Paired axial CT (left) and PSMA PET (right), 18F-PSMA tracer. Acquired on GE Discovery 690. Slice position z = -667 mm. PET matrix 256×256, 2.7 mm in-plane voxel size.
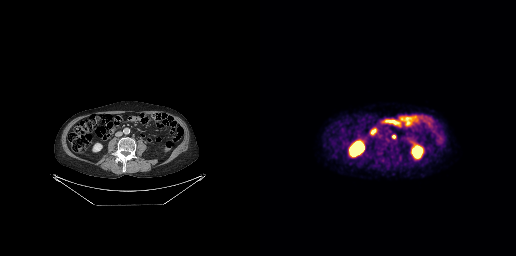
Coordinates are pixels of the whole 516×256 image, on the PET (right) panel. Small PSMA-avid focus (2 to 4 PET voxels across) near (center x, center y): (393, 136).